Two-panel axial: CT | PSMA PET, 68Ga tracer. Acquired on Siemens Biograph 64-4R TruePoint. Slice position z = -1607 mm.
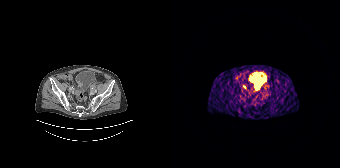
Coordinates are pixels of the whole 340×168 image, on the PET (right) panel. Small PSMA-avid focus (2 to 4 PET voxels across) near (center x, center y): (244, 86).